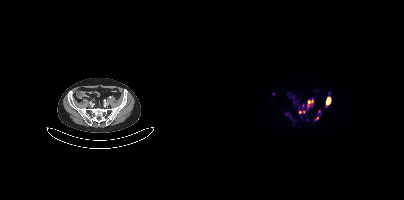
{"modality":"PSMA PET/CT","view":"axial","tracer":"68Ga-PSMA","image_size":[404,200],"boxes_on":"pet_panel","coord_format":"x0,y0,x1,y1","partial":true,"lesion_bboxes":[[306,100,312,109],[326,97,330,106]],"small_foci_centers":[[319,111],[300,112],[317,118],[302,105],[303,111]]}